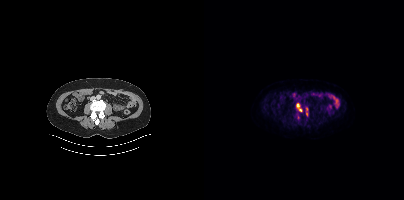
Paired axial CT (left) and PSMA PET (right), [18F]PSMA-1007 tracer. Acquired on Siemens Biograph mCT Flow 20. Coordinates are pixels of the whole 404×200 image, on the PET (right) panel. Small PSMA-avid foci (2 to 4 PET voxels across) near (center x, center y): (298, 105) (300, 110).